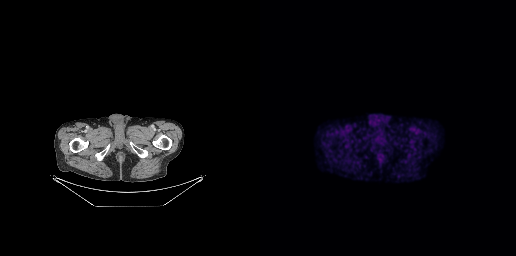
This slice has no annotated PSMA-avid lesion.